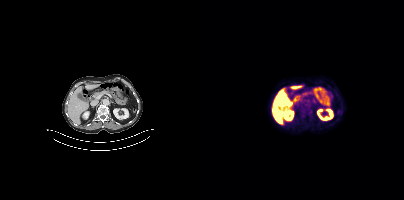
Technique: Left: CT. Right: PSMA PET, same axial level, [18F]PSMA-1007 tracer. slice position z = -675 mm.
Findings: This slice has no annotated PSMA-avid lesion.